modality: PSMA PET/CT | tracer: [18F]PSMA-1007 | view: axial
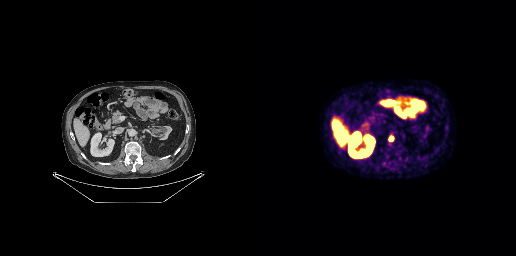
Coordinates are pixels of the whole 516×256 image, on the PET (right) panel. PSMA-avid tumor lesion bounding box (x1, y1, x2, y2): x1=388 y1=135 x2=394 y2=141.